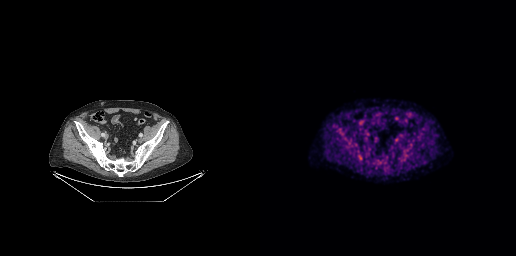
Findings: No PSMA-avid tumor lesions on this slice.
Technique: Two-panel axial: CT | PSMA PET, 18F-PSMA tracer. slice 79 of 263. PET matrix 256×256, 2.7 mm in-plane voxel size.